redaction: head region blacked out before release | modality: PSMA PET/CT | tracer: 68Ga | view: axial
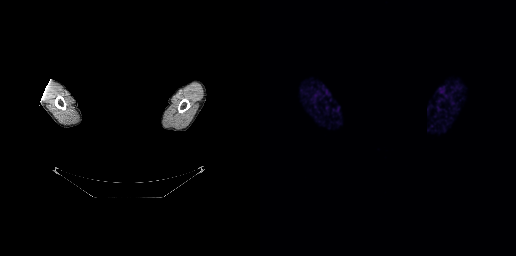
Negative for PSMA-avid disease on this slice.